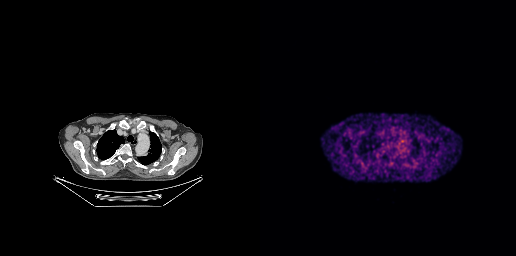
- Paired axial CT (left) and PSMA PET (right), [68Ga]Ga-PSMA-11 tracer
- acquired on GE Discovery 690
Findings: No tumor lesions annotated on this slice.